modality: PSMA PET/CT | tracer: 68Ga | view: axial | PET matrix: 200×200
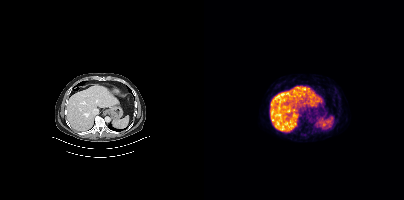
No tumor lesions annotated on this slice.